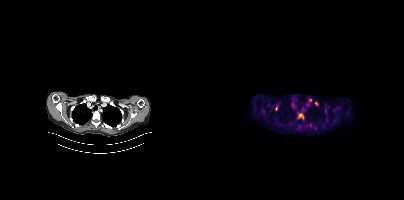
Findings: Coordinates are pixels of the whole 404×200 image, on the PET (right) panel. (showing 5 of 6 foci) PSMA-avid tumor lesion bounding boxes (x1, y1, x2, y2): x1=298 y1=114 x2=304 y2=119 | x1=315 y1=101 x2=318 y2=105 | x1=275 y1=106 x2=277 y2=110. Small PSMA-avid foci (2 to 4 PET voxels across) near (center x, center y): (310, 100) | (325, 110).
- Paired axial CT (left) and PSMA PET (right), 18F tracer
- acquired on Siemens Biograph mCT Flow 20